Technique: Left: CT. Right: PSMA PET, same axial level, [18F]PSMA-1007 tracer. slice 404 of 429. PET matrix 200×200, 4.1 mm in-plane voxel size.
Note: Facial anatomy redacted by setting a rectangular region of the head to black.
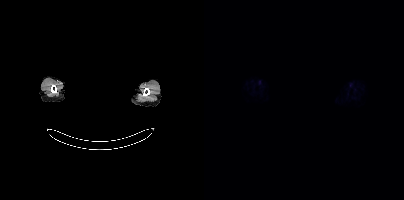
Findings: No PSMA-avid tumor lesions on this slice.